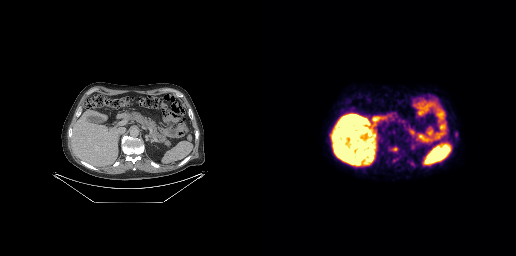
{"modality":"PSMA PET/CT","view":"axial","tracer":"18F-PSMA","image_size":[516,256],"boxes_on":"pet_panel","coord_format":"x0,y0,x1,y1","lesion_bboxes":[],"small_foci_centers":[[395,148]]}